Two-panel axial: CT | PSMA PET, 18F tracer. Acquired on Siemens Biograph mCT Flow 20. Slice 119 of 454.
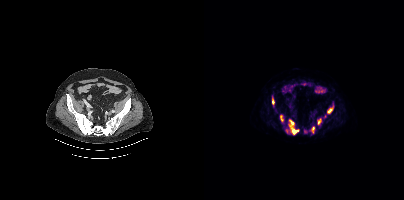
Coordinates are pixels of the whole 404×200 image, on the PET (right) panel. PSMA-avid tumor lesion bounding boxes (x0,y0,x1,y1): [288,119,299,134], [327,105,333,113], [311,126,314,133], [317,119,321,124], [280,115,283,121], [272,97,274,104]. Small PSMA-avid foci (2 to 4 PET voxels across) near (center x, center y): (286, 131), (304, 131).